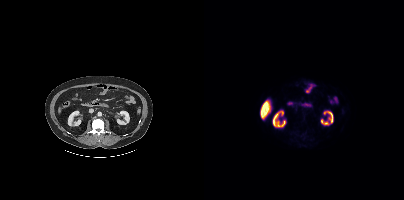
No PSMA-avid tumor lesions on this slice.